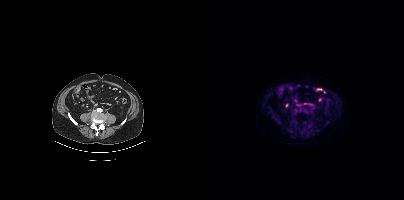
{"modality":"PSMA PET/CT","view":"axial","tracer":"18F","image_size":[404,200],"boxes_on":"pet_panel","coord_format":"x0,y0,x1,y1","psma_avid_lesions":false}